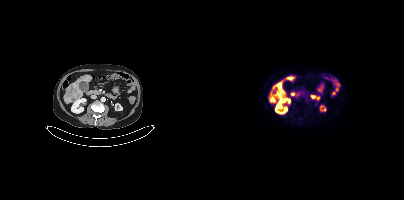
Coordinates are pixels of the whole 404×200 image, on the PET (right) panel. PSMA-avid tumor lesion bounding box (x0,y0,x1,y1): [277,82,281,87]. Paired axial CT (left) and PSMA PET (right), 18F tracer. Acquired on Siemens Biograph mCT Flow 20. Slice position z = -1315 mm.